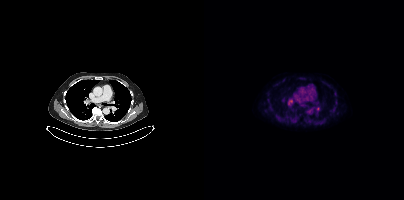
Technique: Left: CT. Right: PSMA PET, same axial level, 18F tracer.
Findings: Coordinates are pixels of the whole 404×200 image, on the PET (right) panel. Small PSMA-avid foci (2 to 4 PET voxels across) near (center x, center y): (290, 101); (318, 108).